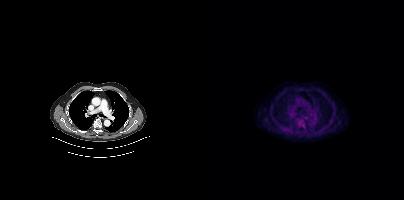
Only PSMA-avid lesion pieces thinner than 2 PET voxels on this slice (not listed). Two-panel axial: CT | PSMA PET, 18F-PSMA tracer. Slice position z = 361 mm. PET matrix 200×200, 4.1 mm in-plane voxel size.